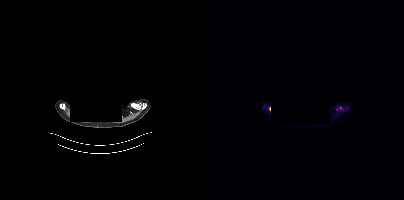
Technique: Left: CT. Right: PSMA PET, same axial level, 18F tracer.
Note: The face region was removed for patient privacy by blanking a rectangle over the head.
Findings: Coordinates are pixels of the whole 404×200 image, on the PET (right) panel. (showing 1 of 2 foci) PSMA-avid tumor lesion bounding box (x1, y1, x2, y2): x1=337 y1=106 x2=341 y2=109.